Paired axial CT (left) and PSMA PET (right), [18F]PSMA-1007 tracer.
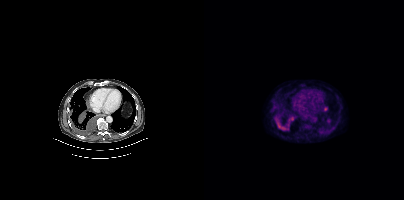
Coordinates are pixels of the whole 404×200 image, on the PET (right) panel. (showing 2 of 3 foci) PSMA-avid tumor lesion bounding boxes (x0,y0,x1,y1): [276,120,287,130], [288,115,295,122].